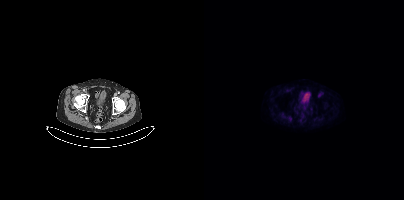
Technique: Left: CT. Right: PSMA PET, same axial level, 18F-PSMA tracer. slice 73 of 391. PET matrix 200×200, 4.1 mm in-plane voxel size.
Findings: No tumor lesions annotated on this slice.